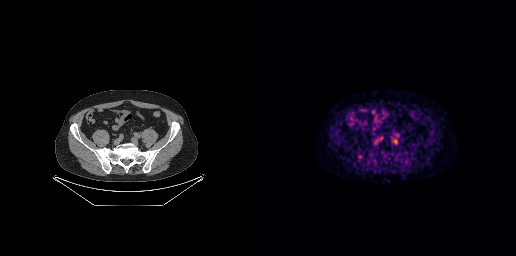
{"image_size":[516,256],"boxes_on":"pet_panel","coord_format":"x0,y0,x1,y1","lesion_bboxes":[[358,155,362,159]],"modality":"PSMA PET/CT","view":"axial","tracer":"18F"}